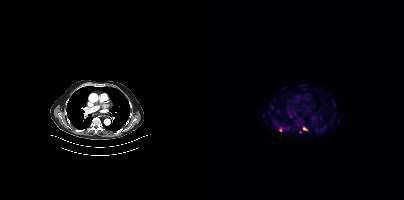
modality: PSMA PET/CT | tracer: 18F-PSMA | view: axial
Coordinates are pixels of the whole 404×200 image, on the PET (right) panel. (showing 2 of 4 foci) Small PSMA-avid foci (2 to 4 PET voxels across) near (center x, center y): (304, 128) / (280, 129).